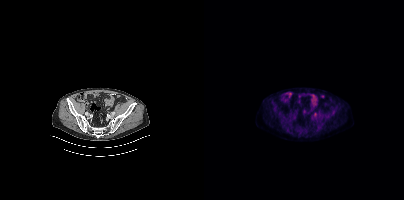
{"modality":"PSMA PET/CT","view":"axial","tracer":"[18F]PSMA-1007","image_size":[404,200],"boxes_on":"pet_panel","coord_format":"x0,y0,x1,y1","lesion_bboxes":[],"small_foci_centers":[[314,114]]}